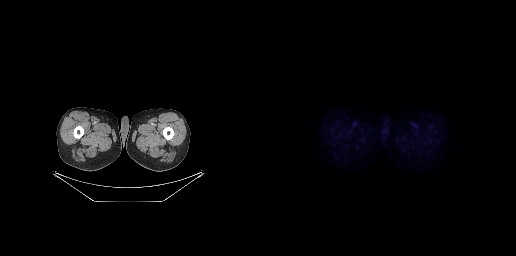
Two-panel axial: CT | PSMA PET, 18F tracer. Acquired on GE Discovery 690. Slice position z = -763 mm. No PSMA-avid tumor lesions on this slice.